Facial anatomy redacted by setting a rectangular region of the head to black. Paired axial CT (left) and PSMA PET (right), [68Ga]Ga-PSMA-11 tracer. PET matrix 200×200, 4.1 mm in-plane voxel size.
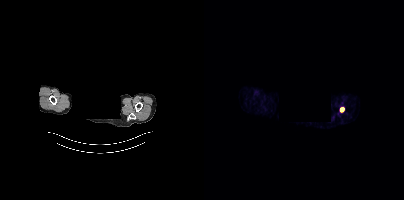
Coordinates are pixels of the whole 404×200 image, on the PET (right) panel. Small PSMA-avid focus (2 to 4 PET voxels across) near (center x, center y): (341, 109).